- Two-panel axial: CT | PSMA PET, [18F]PSMA-1007 tracer
- slice 168 of 367
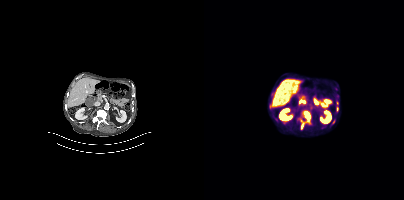
Findings: Coordinates are pixels of the whole 404×200 image, on the PET (right) panel. (showing 2 of 3 foci) PSMA-avid tumor lesion bounding box (x0, y0)-(x1, y1): (300, 122)-(304, 130). Small PSMA-avid focus (2 to 4 PET voxels across) near (center x, center y): (337, 108).